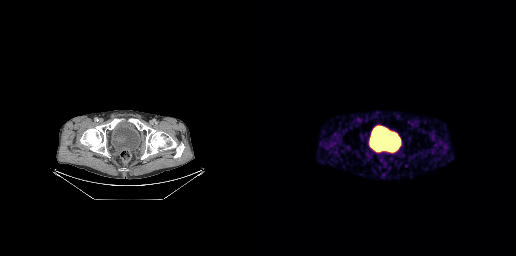
{"modality":"PSMA PET/CT","view":"axial","tracer":"68Ga","image_size":[516,256],"boxes_on":"pet_panel","coord_format":"x0,y0,x1,y1","psma_avid_lesions":false}